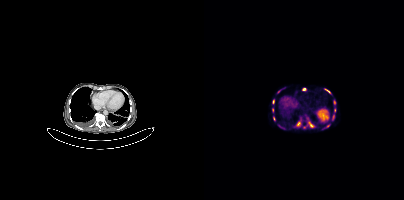
Coordinates are pixels of the whole 404×200 image, on the PET (right) panel. PSMA-avid tumor lesion bounding boxes (partial; 1 more focus not listed):
| # | x0 | y0 | x1 | y1 |
|---|---|---|---|---|
| 1 | 324 | 89 | 330 | 93 |
| 2 | 309 | 122 | 313 | 127 |
| 3 | 332 | 115 | 334 | 119 |
| 4 | 334 | 100 | 335 | 104 |
Small PSMA-avid foci (2 to 4 PET voxels across) near (center x, center y): (298, 123); (304, 89); (274, 118); (272, 109); (334, 110); (273, 101); (328, 125); (278, 91).
Two-panel axial: CT | PSMA PET, [68Ga]Ga-PSMA-11 tracer. Slice 233 of 393.